modality: PSMA PET/CT | tracer: 18F | view: axial | PET matrix: 200×200
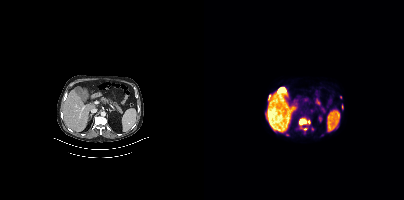
Coordinates are pixels of the whole 404×200 image, on the PET (right) panel. (showing 2 of 5 foci) PSMA-avid tumor lesion bounding boxes (x0,y0,x1,y1): [299,119,306,124]; [268,95,270,100].